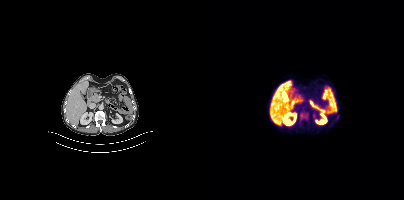
Two-panel axial: CT | PSMA PET, 18F tracer. Slice 194 of 413. This slice has no annotated PSMA-avid lesion.